Two-panel axial: CT | PSMA PET, 18F-PSMA tracer. Slice position z = -781 mm.
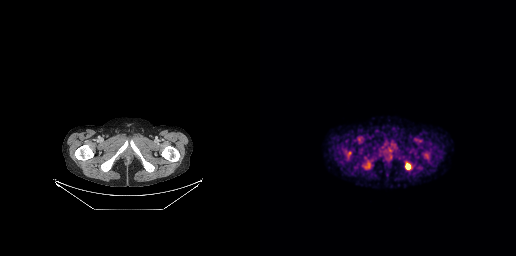
Coordinates are pixels of the whole 516×256 image, on the PET (right) panel. PSMA-avid tumor lesion bounding boxes:
| # | x0 | y0 | x1 | y1 |
|---|---|---|---|---|
| 1 | 406 | 164 | 410 | 169 |
| 2 | 365 | 163 | 370 | 167 |